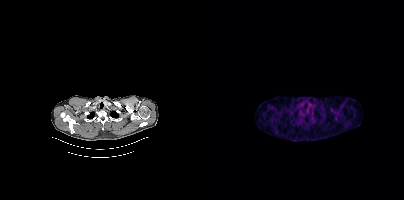
Paired axial CT (left) and PSMA PET (right), 18F tracer. PET matrix 200×200, 4.1 mm in-plane voxel size. No PSMA-avid tumor lesions on this slice.